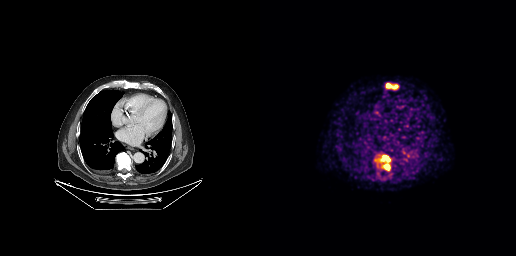
Coordinates are pixels of the whole 516×256 image, on the PET (right) panel. PSMA-avid tumor lesion bounding boxes (partial; 2 more foci not listed):
| # | x0 | y0 | x1 | y1 |
|---|---|---|---|---|
| 1 | 374 | 154 | 391 | 171 |
| 2 | 386 | 83 | 398 | 89 |
Paired axial CT (left) and PSMA PET (right), [68Ga]Ga-PSMA-11 tracer. Acquired on GE Discovery 690. Slice position z = -404 mm.